modality: PSMA PET/CT | tracer: 18F | view: axial | PET matrix: 200×200
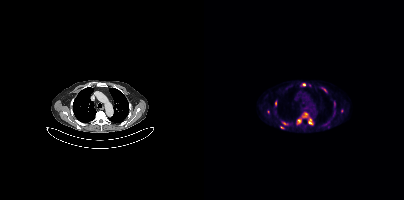
Coordinates are pixels of the whole 404×200 image, on the PET (right) panel. (showing 8 of 10 foci) PSMA-avid tumor lesion bounding boxes (x1, y1, x2, y2): x1=308 y1=118 x2=312 y2=124 | x1=302 y1=113 x2=307 y2=117 | x1=297 y1=119 x2=301 y2=123 | x1=323 y1=88 x2=326 y2=92 | x1=283 y1=122 x2=287 y2=124 | x1=275 y1=101 x2=276 y2=105. Small PSMA-avid foci (2 to 4 PET voxels across) near (center x, center y): (304, 84) | (282, 127).